Technique: Left: CT. Right: PSMA PET, same axial level, 18F tracer. acquired on Siemens Biograph mCT Flow 20. PET matrix 200×200, 4.1 mm in-plane voxel size.
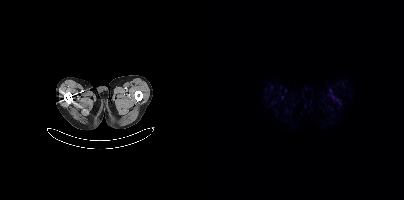
Findings: Negative for PSMA-avid disease on this slice.